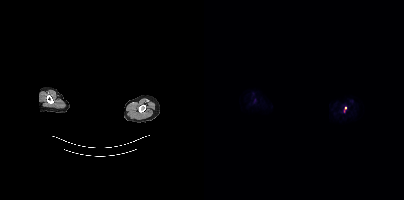
A rectangle over the head was blacked out to remove identifiable facial features. Two-panel axial: CT | PSMA PET, [18F]PSMA-1007 tracer. Acquired on Siemens Biograph mCT Flow 20. Coordinates are pixels of the whole 404×200 image, on the PET (right) panel. PSMA-avid tumor lesion bounding box (x0,y0,x1,y1): [344,107,346,111].